Technique: Paired axial CT (left) and PSMA PET (right), 18F tracer.
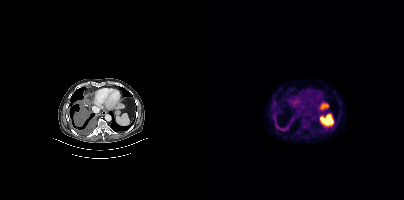
Findings: Coordinates are pixels of the whole 404×200 image, on the PET (right) panel. PSMA-avid tumor lesion bounding boxes (x0, y0)-(x1, y1): (275, 124)-(288, 131); (273, 116)-(276, 120); (291, 117)-(294, 122).